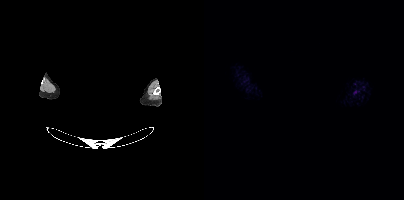
Findings: No PSMA-avid tumor lesions on this slice.
Technique: Paired axial CT (left) and PSMA PET (right), 18F-PSMA tracer. slice 379 of 381. PET matrix 200×200, 4.1 mm in-plane voxel size.
Note: The head region is masked for de-identification.